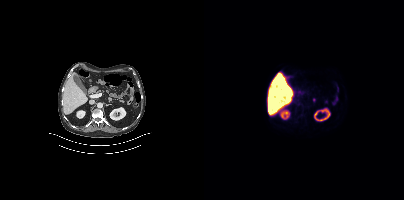
No PSMA-avid tumor lesions on this slice. Two-panel axial: CT | PSMA PET, [18F]PSMA-1007 tracer. Acquired on Siemens Biograph mCT Flow 20. PET matrix 200×200, 4.1 mm in-plane voxel size.